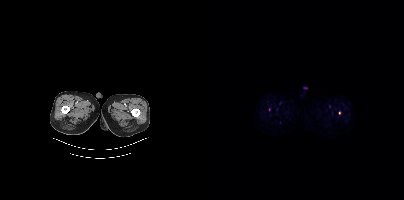
Two-panel axial: CT | PSMA PET, 18F-PSMA tracer. Acquired on Siemens Biograph mCT Flow 20. Slice position z = -1558 mm. PET matrix 200×200, 4.1 mm in-plane voxel size. Coordinates are pixels of the whole 404×200 image, on the PET (right) panel. Small PSMA-avid foci (2 to 4 PET voxels across) near (center x, center y): (269, 109) (339, 112).